Left: CT. Right: PSMA PET, same axial level, [18F]PSMA-1007 tracer. Slice 37 of 263.
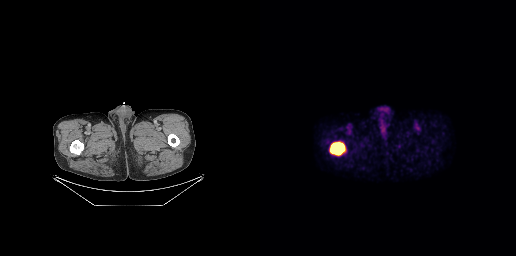
Coordinates are pixels of the whole 516×256 image, on the PET (right) panel. PSMA-avid tumor lesion bounding boxes:
| # | x0 | y0 | x1 | y1 |
|---|---|---|---|---|
| 1 | 329 | 141 | 346 | 156 |